modality: PSMA PET/CT | tracer: 68Ga-PSMA | view: axial
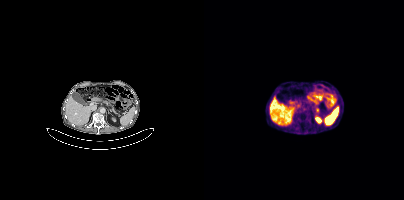
Coordinates are pixels of the whole 404×200 image, on the PET (right) panel. PSMA-avid tumor lesion bounding box (x0,y0,x1,y1): [316,108,318,112].